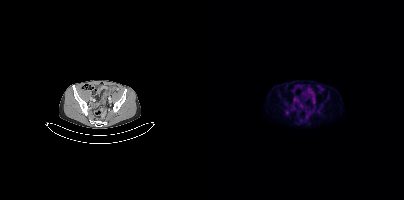
Technique: Paired axial CT (left) and PSMA PET (right), 18F-PSMA tracer.
Findings: Coordinates are pixels of the whole 404×200 image, on the PET (right) panel. PSMA-avid tumor lesion bounding box (x1, y1, x2, y2): x1=285 y1=110 x2=289 y2=115.